Two-panel axial: CT | PSMA PET, 68Ga tracer.
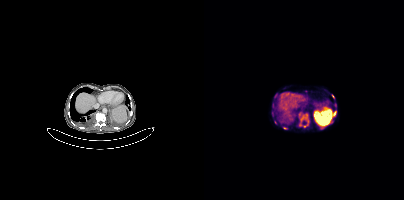
Coordinates are pixels of the whole 404×200 image, on the PET (right) panel. (showing 6 of 13 foci) PSMA-avid tumor lesion bounding boxes (x1, y1, x2, y2): x1=283 y1=127 x2=287 y2=129 | x1=301 y1=116 x2=303 y2=120. Small PSMA-avid foci (2 to 4 PET voxels across) near (center x, center y): (334, 115) | (335, 111) | (332, 96) | (306, 114).